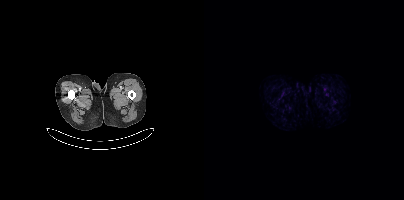
Negative for PSMA-avid disease on this slice.